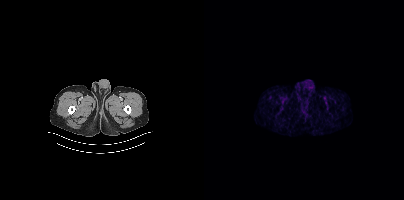
Negative for PSMA-avid disease on this slice.
modality: PSMA PET/CT | tracer: [68Ga]Ga-PSMA-11 | view: axial | PET matrix: 200×200